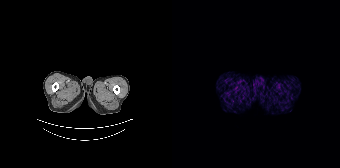
Left: CT. Right: PSMA PET, same axial level, 68Ga-PSMA tracer. Acquired on Siemens Biograph 64-4R TruePoint. Slice 33 of 195. PET matrix 168×168, 4.1 mm in-plane voxel size. Negative for PSMA-avid disease on this slice.